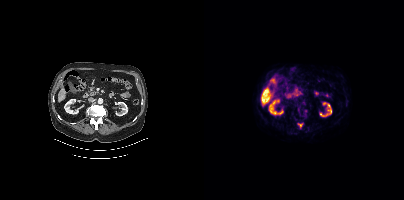
Findings: Coordinates are pixels of the whole 404×200 image, on the PET (right) panel. PSMA-avid tumor lesion bounding box (x0, y0)-(x1, y1): (298, 123)-(302, 127).
Technique: Two-panel axial: CT | PSMA PET, [18F]PSMA-1007 tracer.